Paired axial CT (left) and PSMA PET (right), [68Ga]Ga-PSMA-11 tracer.
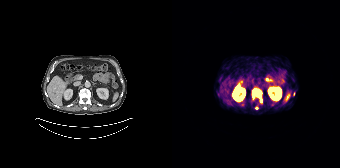
Coordinates are pixels of the whole 340×168 image, on the PET (right) panel. PSMA-avid tumor lesion bounding boxes:
| # | x0 | y0 | x1 | y1 |
|---|---|---|---|---|
| 1 | 252 | 89 | 261 | 97 |
Small PSMA-avid foci (2 to 4 PET voxels across) near (center x, center y): (261, 100); (293, 93); (256, 107).